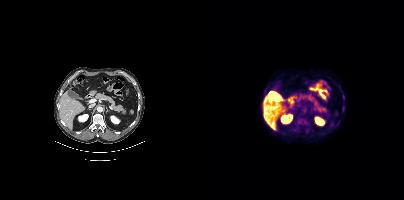
Only PSMA-avid lesion pieces thinner than 2 PET voxels on this slice (not listed). Paired axial CT (left) and PSMA PET (right), [18F]PSMA-1007 tracer.